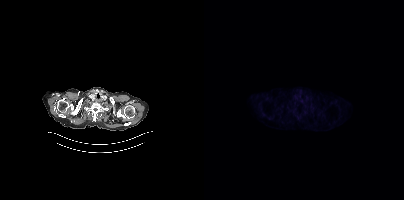
modality: PSMA PET/CT | tracer: [18F]PSMA-1007 | view: axial
Negative for PSMA-avid disease on this slice.